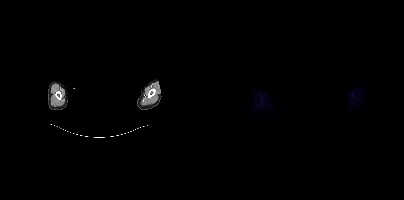
- the face region was removed for patient privacy by blanking a rectangle over the head
- Two-panel axial: CT | PSMA PET, [18F]PSMA-1007 tracer
- acquired on Siemens Biograph mCT Flow 20
Findings: No PSMA-avid tumor lesions on this slice.